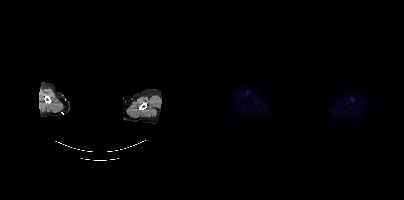
This slice has no annotated PSMA-avid lesion. Two-panel axial: CT | PSMA PET, [18F]PSMA-1007 tracer. Acquired on Siemens Biograph mCT Flow 20. PET matrix 200×200, 4.1 mm in-plane voxel size. Head region blanked for anonymization (face removed).